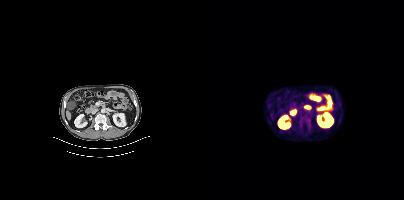
modality: PSMA PET/CT | tracer: [18F]PSMA-1007 | view: axial
Coordinates are pixels of the whole 404×200 image, on the PET (right) panel. PSMA-avid tumor lesion bounding box (x0, y0)-(x1, y1): (299, 115)-(311, 127).